Two-panel axial: CT | PSMA PET, 68Ga-PSMA tracer.
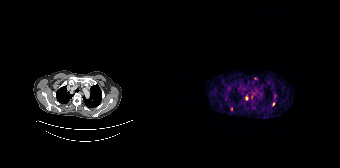
Coordinates are pixels of the whole 340×168 image, on the PET (right) panel. (showing 3 of 4 foci) Small PSMA-avid foci (2 to 4 PET voxels across) near (center x, center y): (273, 103); (231, 108); (246, 98).